- a rectangle over the head was blacked out to remove identifiable facial features
- Left: CT. Right: PSMA PET, same axial level, 18F tracer
- acquired on Siemens Biograph mCT Flow 20
- slice position z = -864 mm
- PET matrix 200×200, 4.1 mm in-plane voxel size
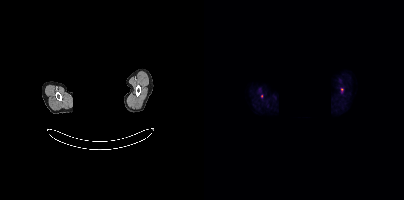
Findings: Coordinates are pixels of the whole 404×200 image, on the PET (right) panel. Small PSMA-avid foci (2 to 4 PET voxels across) near (center x, center y): (341, 89); (261, 96).